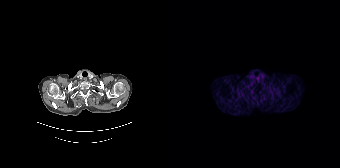
{"modality":"PSMA PET/CT","view":"axial","tracer":"68Ga","image_size":[340,168],"boxes_on":"pet_panel","coord_format":"x0,y0,x1,y1","psma_avid_lesions":false}